- Paired axial CT (left) and PSMA PET (right), 18F-PSMA tracer
- acquired on GE Discovery 690
- slice 73 of 263
- PET matrix 256×256, 2.7 mm in-plane voxel size
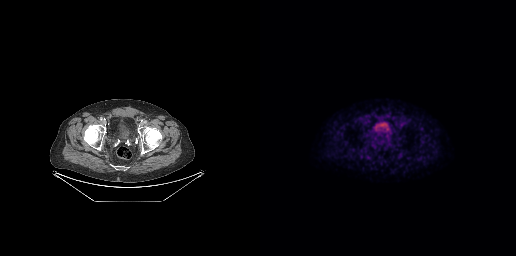
Findings: No tumor lesions annotated on this slice.